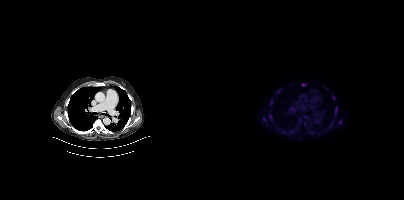
Coordinates are pixels of the whole 404×200 image, on the PET (right) panel. (showing 12 of 14 foci) PSMA-avid tumor lesion bounding boxes (x0, y0)-(x1, y1): (290, 106)-(294, 112) / (335, 107)-(337, 114) / (270, 99)-(272, 104) / (269, 115)-(271, 119) / (302, 84)-(306, 85). Small PSMA-avid foci (2 to 4 PET voxels across) near (center x, center y): (333, 97) / (264, 119) / (339, 122) / (278, 91) / (299, 121) / (305, 116) / (304, 122).